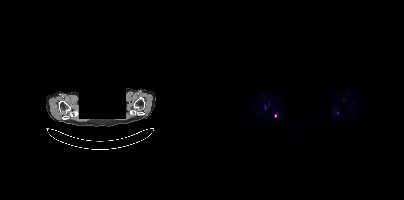
Two-panel axial: CT | PSMA PET, [18F]PSMA-1007 tracer. Acquired on Siemens Biograph mCT Flow 20. The face region was removed for patient privacy by blanking a rectangle over the head. Coordinates are pixels of the whole 404×200 image, on the PET (right) panel. (showing 3 of 4 foci) Small PSMA-avid foci (2 to 4 PET voxels across) near (center x, center y): (275, 115) / (337, 112) / (265, 107).